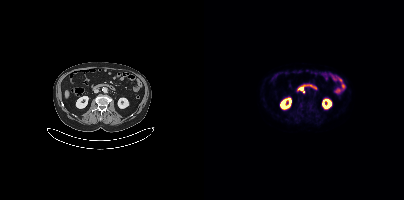
Two-panel axial: CT | PSMA PET, [18F]PSMA-1007 tracer. Acquired on Siemens Biograph mCT Flow 20. This slice has no annotated PSMA-avid lesion.